- Two-panel axial: CT | PSMA PET, 18F-PSMA tracer
- acquired on Siemens Biograph mCT Flow 20
- slice position z = -1895 mm
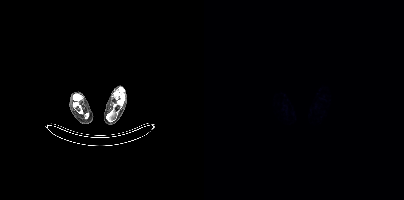
Findings: Negative for PSMA-avid disease on this slice.